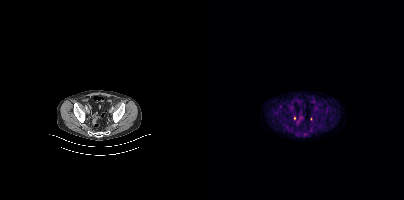
- Left: CT. Right: PSMA PET, same axial level, 18F-PSMA tracer
- acquired on Siemens Biograph mCT Flow 20
- slice position z = -920 mm
Findings: This slice has no annotated PSMA-avid lesion.